Technique: Two-panel axial: CT | PSMA PET, [18F]PSMA-1007 tracer.
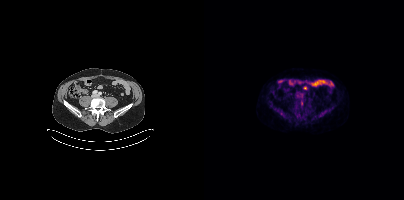
Findings: No tumor lesions annotated on this slice.